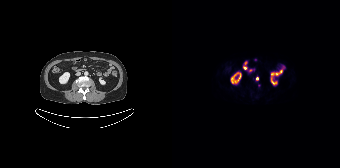
{"modality":"PSMA PET/CT","view":"axial","tracer":"[18F]PSMA-1007","image_size":[340,168],"boxes_on":"pet_panel","coord_format":"x0,y0,x1,y1","lesion_bboxes":[],"small_foci_centers":[[257,78]]}